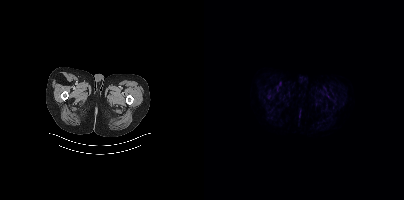
- Paired axial CT (left) and PSMA PET (right), 18F tracer
- acquired on Siemens Biograph mCT Flow 20
- PET matrix 200×200, 4.1 mm in-plane voxel size
Findings: No tumor lesions annotated on this slice.